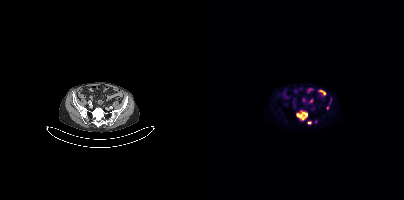
Coordinates are pixels of the whole 404×200 image, on the PET (right) panel. PSMA-avid tumor lesion bounding box (x1, y1, x2, y2): x1=297 y1=112 x2=307 y2=121. Small PSMA-avid foci (2 to 4 PET voxels across) near (center x, center y): (309, 122) / (327, 107).